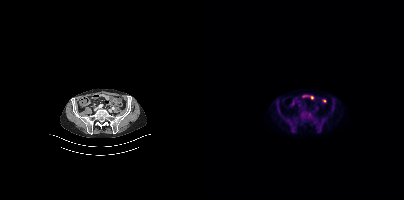
Negative for PSMA-avid disease on this slice.